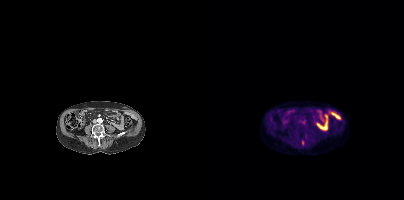
modality: PSMA PET/CT | tracer: 18F | view: axial
Coordinates are pixels of the whole 404×200 image, on the PET (right) panel. PSMA-avid tumor lesion bounding box (x0, y0)-(x1, y1): (301, 140)-(304, 145).